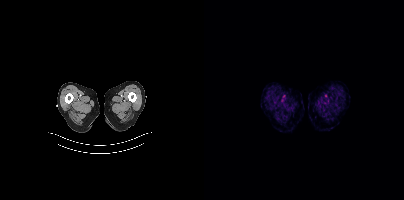
- Two-panel axial: CT | PSMA PET, 18F-PSMA tracer
Findings: Negative for PSMA-avid disease on this slice.